- Two-panel axial: CT | PSMA PET, 18F-PSMA tracer
- slice 343 of 423
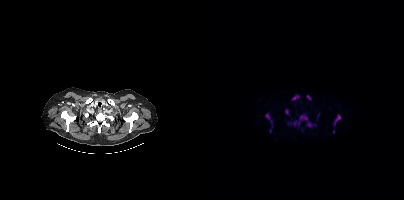
Findings: Coordinates are pixels of the whole 404×200 image, on the PET (right) panel. (showing 10 of 13 foci) PSMA-avid tumor lesion bounding boxes (x0,y0,x1,y1): [298,114,307,124], [333,114,341,125], [265,113,272,127], [292,95,299,100], [307,122,311,126], [285,109,288,114], [306,95,311,99], [293,121,296,125]. Small PSMA-avid foci (2 to 4 PET voxels across) near (center x, center y): (270, 130), (333, 131).